modality: PSMA PET/CT | tracer: 68Ga-PSMA | view: axial | PET matrix: 168×168
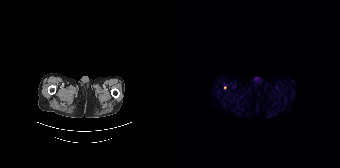
Coordinates are pixels of the whole 340×168 image, on the PET (right) panel. Small PSMA-avid focus (2 to 4 PET voxels across) near (center x, center y): (225, 87).